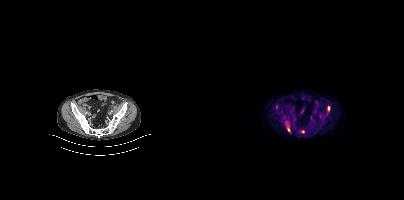
Coordinates are pixels of the whole 404×200 image, on the PET (right) panel. PSMA-avid tumor lesion bounding boxes:
| # | x0 | y0 | x1 | y1 |
|---|---|---|---|---|
| 1 | 328 | 106 | 329 | 110 |
Small PSMA-avid foci (2 to 4 PET voxels across) near (center x, center y): (288, 129); (303, 131).
Paired axial CT (left) and PSMA PET (right), [18F]PSMA-1007 tracer. Acquired on Siemens Biograph mCT Flow 20. Slice position z = -904 mm.